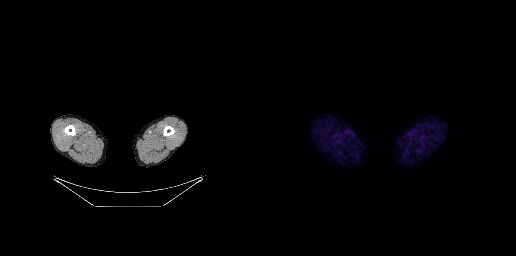
Findings: This slice has no annotated PSMA-avid lesion.
Technique: Paired axial CT (left) and PSMA PET (right), 18F-PSMA tracer. acquired on GE Discovery 690. PET matrix 256×256, 2.7 mm in-plane voxel size.